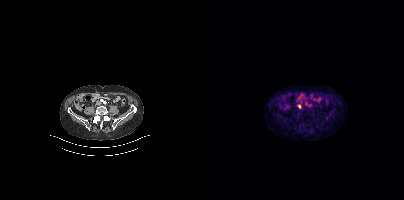
Coordinates are pixels of the whole 404×200 image, on the PET (right) panel. (showing 2 of 3 foci) Small PSMA-avid foci (2 to 4 PET voxels across) near (center x, center y): (309, 104) / (299, 106).